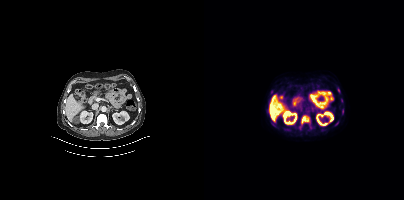
Findings: Coordinates are pixels of the whole 404×200 image, on the PET (right) panel. (showing 5 of 6 foci) PSMA-avid tumor lesion bounding boxes (x0,y0,x1,y1): [301,115,310,124] [342,109,343,114] [335,121,338,125]. Small PSMA-avid foci (2 to 4 PET voxels across) near (center x, center y): (271, 91) (338, 90).
Technique: Two-panel axial: CT | PSMA PET, 18F tracer. PET matrix 200×200, 4.1 mm in-plane voxel size.